Technique: Two-panel axial: CT | PSMA PET, 18F-PSMA tracer. PET matrix 200×200, 4.1 mm in-plane voxel size.
Note: Any black rectangle over the head is a privacy mask, not anatomy.
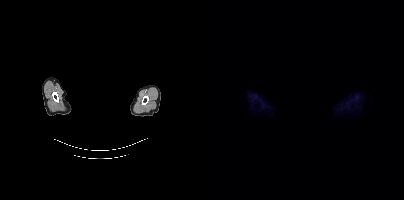
Findings: Negative for PSMA-avid disease on this slice.